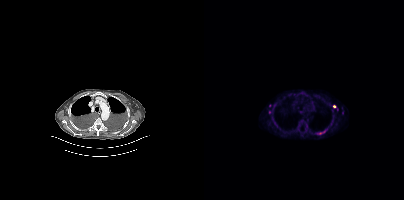
Findings: Coordinates are pixels of the whole 404×200 image, on the PET (right) panel. (showing 6 of 9 foci) PSMA-avid tumor lesion bounding box (x0,y0,x1,y1): [316,129,327,134]. Small PSMA-avid foci (2 to 4 PET voxels across) near (center x, center y): (334, 106), (270, 112), (342, 112), (301, 111), (269, 105).
Technique: Left: CT. Right: PSMA PET, same axial level, [18F]PSMA-1007 tracer. acquired on Siemens Biograph mCT Flow 20.